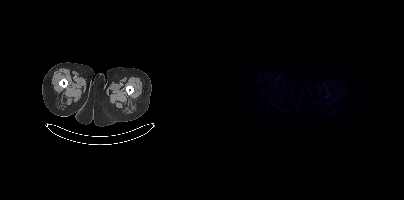
Negative for PSMA-avid disease on this slice.